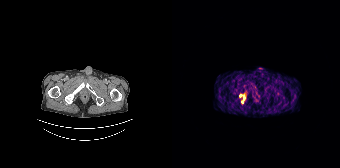
Coordinates are pixels of the whole 340×168 image, on the PET (right) panel. PSMA-avid tumor lesion bounding boxes:
| # | x0 | y0 | x1 | y1 |
|---|---|---|---|---|
| 1 | 239 | 94 | 245 | 103 |
Two-panel axial: CT | PSMA PET, [68Ga]Ga-PSMA-11 tracer. Slice position z = -1348 mm.